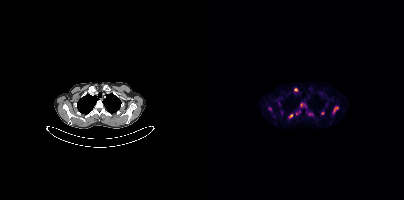
Technique: Left: CT. Right: PSMA PET, same axial level, [18F]PSMA-1007 tracer. acquired on Siemens Biograph mCT Flow 20.
Findings: Coordinates are pixels of the whole 404×200 image, on the PET (right) panel. (showing 10 of 11 foci) PSMA-avid tumor lesion bounding boxes (x1, y1, x2, y2): x1=332 y1=106 x2=338 y2=114 | x1=294 y1=88 x2=298 y2=91 | x1=288 y1=114 x2=292 y2=118 | x1=321 y1=111 x2=324 y2=115 | x1=308 y1=113 x2=312 y2=115. Small PSMA-avid foci (2 to 4 PET voxels across) near (center x, center y): (269, 108) | (301, 104) | (296, 113) | (281, 112) | (299, 111).